Paired axial CT (left) and PSMA PET (right), 18F tracer. Slice position z = -771 mm. PET matrix 200×200, 4.1 mm in-plane voxel size.
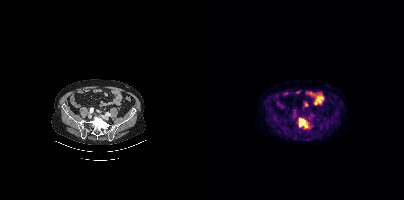
Coordinates are pixels of the whole 404×200 image, on the PET (right) panel. PSMA-avid tumor lesion bounding box (x1, y1, x2, y2): x1=299 y1=118 x2=308 y2=128.